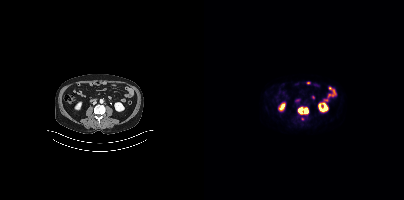
Findings: Coordinates are pixels of the whole 404×200 image, on the PET (right) panel. PSMA-avid tumor lesion bounding box (x0, y0)-(x1, y1): (297, 106)-(308, 114). Small PSMA-avid focus (2 to 4 PET voxels across) near (center x, center y): (302, 118).
- Paired axial CT (left) and PSMA PET (right), 18F tracer
- slice position z = -570 mm
- PET matrix 200×200, 4.1 mm in-plane voxel size